Technique: Two-panel axial: CT | PSMA PET, 68Ga tracer. acquired on GE Discovery 690. slice 144 of 263.
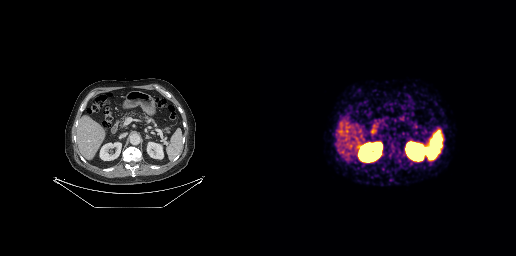
Findings: This slice has no annotated PSMA-avid lesion.